redaction: rectangle blanked before release | modality: PSMA PET/CT | tracer: [18F]PSMA-1007 | view: axial
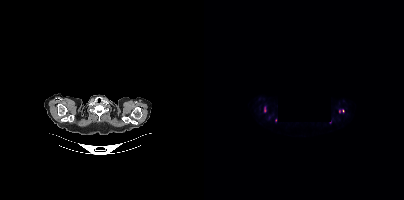
Coordinates are pixels of the whole 404×200 image, on the PET (right) panel. (showing 1 of 2 foci) PSMA-avid tumor lesion bounding box (x1, y1, x2, y2): x1=264 y1=107 x2=265 y2=111.